Paired axial CT (left) and PSMA PET (right), 18F-PSMA tracer. Slice 312 of 417. PET matrix 200×200, 4.1 mm in-plane voxel size.
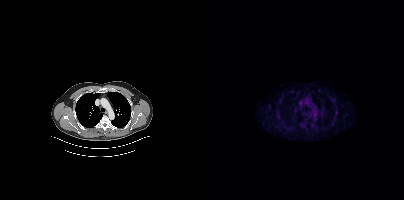
No PSMA-avid tumor lesions on this slice.